Technique: Left: CT. Right: PSMA PET, same axial level, [18F]PSMA-1007 tracer. PET matrix 168×168, 4.1 mm in-plane voxel size.
Note: The face region was removed for patient privacy by blanking a rectangle over the head.
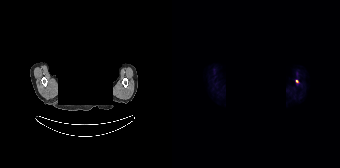
Findings: Coordinates are pixels of the whole 340×168 image, on the PET (right) panel. Small PSMA-avid focus (2 to 4 PET voxels across) near (center x, center y): (297, 81).